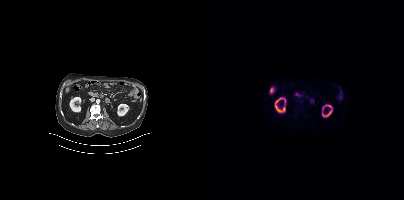
This slice has no annotated PSMA-avid lesion.